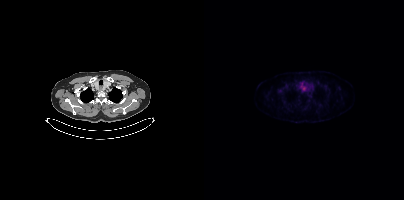
No PSMA-avid tumor lesions on this slice.